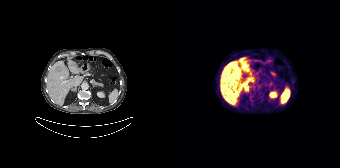
Coordinates are pixels of the whole 340×168 image, on the PET (right) panel. (showing 6 of 7 foci) PSMA-avid tumor lesion bounding boxes (x0, y0)-(x1, y1): (225, 62)-(239, 76); (244, 85)-(248, 91); (242, 63)-(246, 68). Small PSMA-avid foci (2 to 4 PET voxels across) near (center x, center y): (231, 76); (240, 88); (241, 59). Two-panel axial: CT | PSMA PET, [68Ga]Ga-PSMA-11 tracer. Acquired on Siemens Biograph 64-4R TruePoint. Slice position z = -416 mm. PET matrix 168×168, 4.1 mm in-plane voxel size.